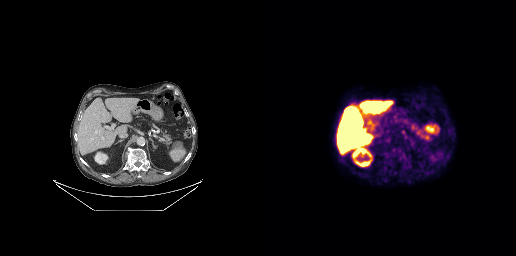
Findings: No tumor lesions annotated on this slice.
Technique: Left: CT. Right: PSMA PET, same axial level, 18F tracer.